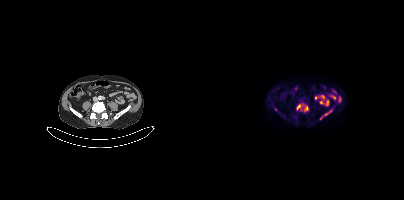
- Paired axial CT (left) and PSMA PET (right), 18F-PSMA tracer
Findings: Coordinates are pixels of the whole 404×200 image, on the PET (right) panel. (showing 5 of 6 foci) PSMA-avid tumor lesion bounding boxes (x0,y0,x1,y1): [324,109,332,115], [304,106,308,111], [297,104,301,109]. Small PSMA-avid foci (2 to 4 PET voxels across) near (center x, center y): (321, 118), (275, 109).